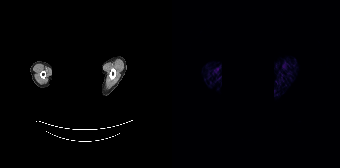
An anonymization step blacked out a rectangle over the head in this scan. Two-panel axial: CT | PSMA PET, 68Ga-PSMA tracer. Acquired on Siemens Biograph 64-4R TruePoint. PET matrix 168×168, 4.1 mm in-plane voxel size. This slice has no annotated PSMA-avid lesion.